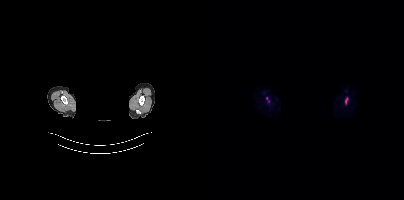
{"modality":"PSMA PET/CT","view":"axial","tracer":"18F","image_size":[404,200],"boxes_on":"pet_panel","coord_format":"x0,y0,x1,y1","deidentification":"facial region redacted","partial":true,"lesion_bboxes":[[345,98,347,104]]}